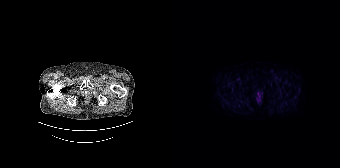
Technique: Two-panel axial: CT | PSMA PET, 18F tracer. acquired on Siemens Biograph 64-4R TruePoint. PET matrix 168×168, 4.1 mm in-plane voxel size.
Findings: No PSMA-avid tumor lesions on this slice.